modality: PSMA PET/CT | tracer: 68Ga | view: axial
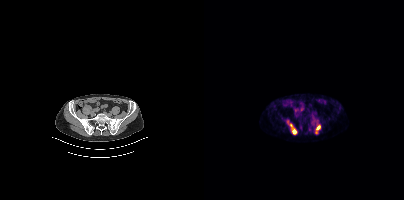
Coordinates are pixels of the whole 404×200 image, on the PET (right) panel. PSMA-avid tumor lesion bounding boxes (x0, y0)-(x1, y1): (290, 124)-(297, 134) | (315, 125)-(320, 133).